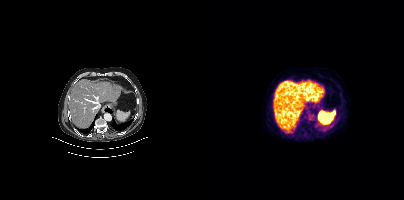
Left: CT. Right: PSMA PET, same axial level, 18F tracer. Acquired on Siemens Biograph mCT Flow 20. Slice 275 of 454. Negative for PSMA-avid disease on this slice.